modality: PSMA PET/CT | tracer: [18F]PSMA-1007 | view: axial
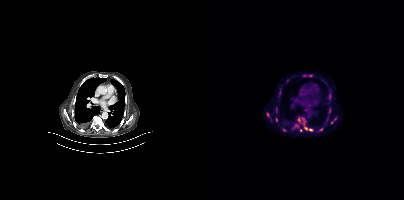
Coordinates are pixels of the whole 404×200 image, on the PET (right) panel. (showing 13 of 14 foci) PSMA-avid tumor lesion bounding boxes (x1, y1, x2, y2): x1=297 y1=118 x2=313 y2=131; x1=293 y1=124 x2=299 y2=128; x1=266 y1=112 x2=271 y2=121; x1=331 y1=117 x2=336 y2=123; x1=329 y1=91 x2=331 y2=97; x1=329 y1=108 x2=330 y2=113. Small PSMA-avid foci (2 to 4 PET voxels across) near (center x, center y): (301, 130); (284, 130); (304, 75); (276, 119); (321, 129); (309, 75); (327, 119).